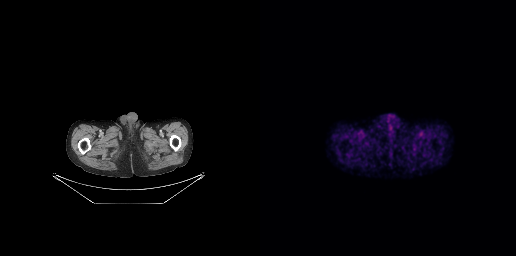
No tumor lesions annotated on this slice.
modality: PSMA PET/CT | tracer: 18F-PSMA | view: axial